Technique: Left: CT. Right: PSMA PET, same axial level, [18F]PSMA-1007 tracer. acquired on Siemens Biograph mCT Flow 20. PET matrix 200×200, 4.1 mm in-plane voxel size.
Note: The face region was removed for patient privacy by blanking a rectangle over the head.
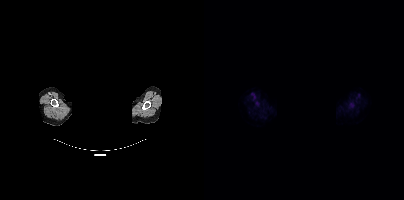
Findings: Coordinates are pixels of the whole 404×200 image, on the PET (right) panel. (showing 1 of 2 foci) PSMA-avid tumor lesion bounding box (x0,y0,x1,y1): [349,104,352,108].